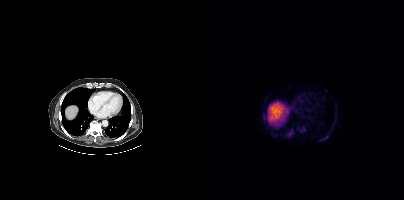
Findings: Coordinates are pixels of the whole 404×200 image, on the PET (right) panel. (showing 1 of 3 foci) Small PSMA-avid focus (2 to 4 PET voxels across) near (center x, center y): (304, 129).
Technique: Paired axial CT (left) and PSMA PET (right), [18F]PSMA-1007 tracer. slice position z = -586 mm. PET matrix 200×200, 4.1 mm in-plane voxel size.